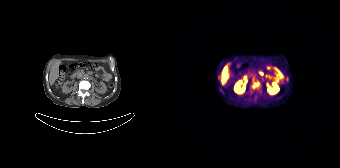
Coordinates are pixels of the whole 340×168 image, on the PET (right) panel. (showing 1 of 2 foci) PSMA-avid tumor lesion bounding box (x0,y0,x1,y1): [252,81,259,88].